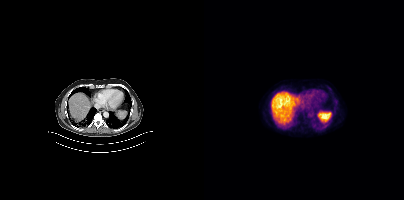
No tumor lesions annotated on this slice.